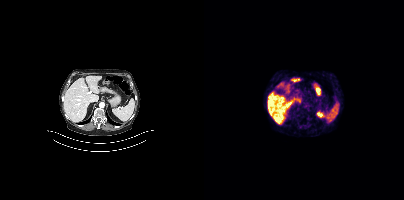
{"image_size":[404,200],"boxes_on":"pet_panel","coord_format":"x0,y0,x1,y1","psma_avid_lesions":false,"modality":"PSMA PET/CT","view":"axial","tracer":"68Ga"}